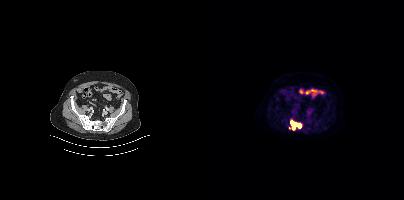
Coordinates are pixels of the whole 404×200 image, on the PET (right) panel. PSMA-avid tumor lesion bounding boxes:
| # | x0 | y0 | x1 | y1 |
|---|---|---|---|---|
| 1 | 290 | 120 | 301 | 130 |
Small PSMA-avid focus (2 to 4 PET voxels across) near (center x, center y): (289, 127).
Paired axial CT (left) and PSMA PET (right), 18F-PSMA tracer. Slice position z = -724 mm. PET matrix 200×200, 4.1 mm in-plane voxel size.